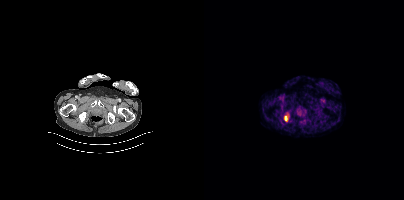
Coordinates are pixels of the whole 404×200 image, on the PET (right) panel. PSMA-avid tumor lesion bounding box (x1, y1, x2, y2): x1=284 y1=116 x2=287 y2=121.